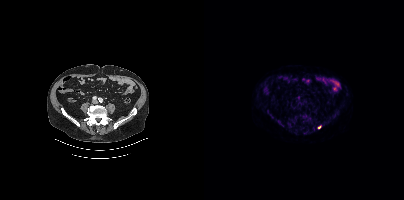
- Paired axial CT (left) and PSMA PET (right), 18F-PSMA tracer
- slice 158 of 454
- PET matrix 200×200, 4.1 mm in-plane voxel size
Findings: Coordinates are pixels of the whole 404×200 image, on the PET (right) panel. Small PSMA-avid focus (2 to 4 PET voxels across) near (center x, center y): (319, 127).